- Left: CT. Right: PSMA PET, same axial level, 18F-PSMA tracer
- slice position z = -952 mm
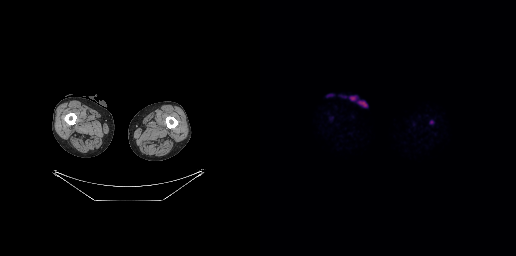
Findings: Negative for PSMA-avid disease on this slice.